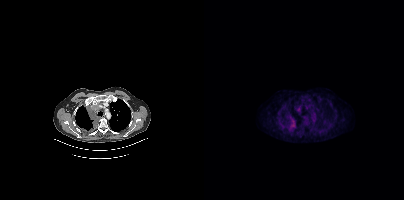
modality: PSMA PET/CT | tracer: [18F]PSMA-1007 | view: axial | PET matrix: 200×200
Coordinates are pixels of the whole 404×200 image, on the PET (right) panel. PSMA-avid tumor lesion bounding boxes (x0, y0)-(x1, y1): (288, 121)-(296, 129); (297, 108)-(300, 112).